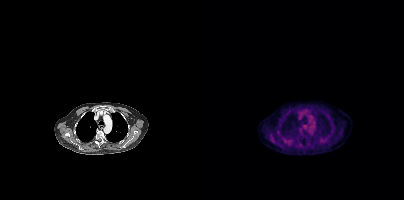
Coordinates are pixels of the whole 404×200 image, on the PET (right) panel. Small PSMA-avid focus (2 to 4 PET voxels across) near (center x, center y): (279, 118). Paired axial CT (left) and PSMA PET (right), 18F tracer. Acquired on Siemens Biograph mCT Flow 20.